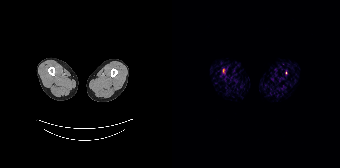
Only PSMA-avid lesion pieces thinner than 2 PET voxels on this slice (not listed). Left: CT. Right: PSMA PET, same axial level, 68Ga tracer. Acquired on Siemens Biograph 64-4R TruePoint. Slice position z = -990 mm. PET matrix 168×168, 4.1 mm in-plane voxel size.